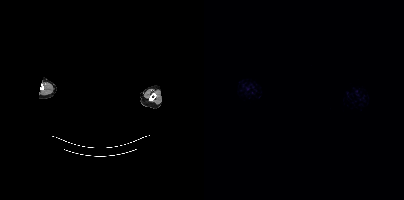
Two-panel axial: CT | PSMA PET, 18F-PSMA tracer. Acquired on Siemens Biograph mCT Flow 20. PET matrix 200×200, 4.1 mm in-plane voxel size. Face de-identified by blanking a block of the head. This slice has no annotated PSMA-avid lesion.